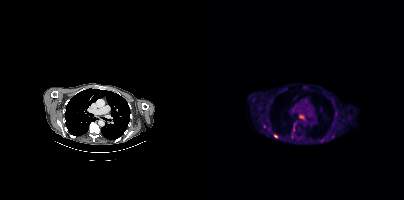
{"modality":"PSMA PET/CT","view":"axial","tracer":"18F","image_size":[404,200],"boxes_on":"pet_panel","coord_format":"x0,y0,x1,y1","partial":true,"lesion_bboxes":[[320,138,324,142]],"small_foci_centers":[[275,135]]}